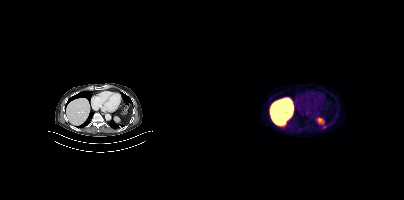
modality: PSMA PET/CT | tracer: [18F]PSMA-1007 | view: axial | PET matrix: 200×200
Coordinates are pixels of the whole 404×200 image, on the PET (right) panel. Small PSMA-avid focus (2 to 4 PET voxels across) near (center x, center y): (324, 127).